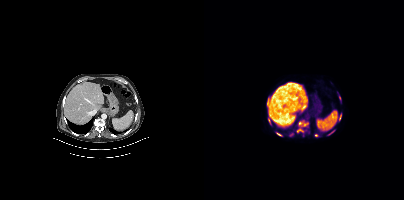
Paired axial CT (left) and PSMA PET (right), 18F tracer. Acquired on Siemens Biograph mCT Flow 20. Slice position z = 46 mm. Coordinates are pixels of the whole 404×200 image, on the PET (right) panel. (showing 5 of 6 foci) PSMA-avid tumor lesion bounding boxes (x0,y0,x1,y1): [267,100,268,105], [277,133,281,135], [339,116,341,120]. Small PSMA-avid foci (2 to 4 PET voxels across) near (center x, center y): (269, 121), (316, 135).